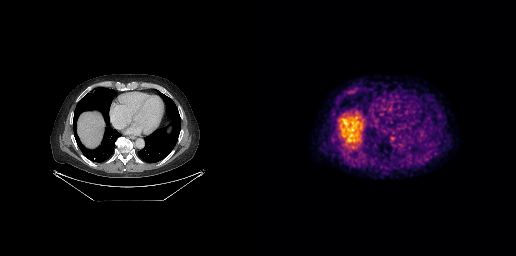
Paired axial CT (left) and PSMA PET (right), 68Ga tracer. Slice 201 of 299. PET matrix 256×256, 2.7 mm in-plane voxel size. Negative for PSMA-avid disease on this slice.